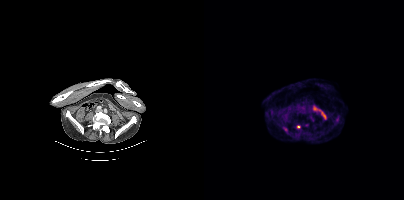
Technique: Left: CT. Right: PSMA PET, same axial level, [18F]PSMA-1007 tracer. slice 127 of 403.
Findings: Coordinates are pixels of the whole 404×200 image, on the PET (right) panel. (showing 2 of 3 foci) PSMA-avid tumor lesion bounding box (x0, y0)-(x1, y1): (283, 127)-(287, 131). Small PSMA-avid focus (2 to 4 PET voxels across) near (center x, center y): (298, 126).